Any black rectangle here is a de-identification mask. Two-panel axial: CT | PSMA PET, [68Ga]Ga-PSMA-11 tracer. Slice 232 of 263.
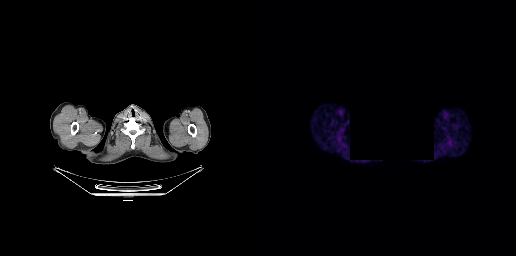
This slice has no annotated PSMA-avid lesion.